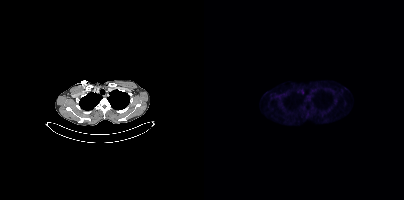
modality: PSMA PET/CT | tracer: 18F-PSMA | view: axial
Negative for PSMA-avid disease on this slice.